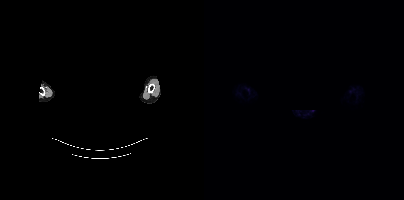
Paired axial CT (left) and PSMA PET (right), 68Ga-PSMA tracer. Acquired on Siemens Biograph mCT Flow 20. Slice 395 of 409. PET matrix 200×200, 4.1 mm in-plane voxel size. Privacy masking over the head, with the pixels inside a rectangle set to black. No tumor lesions annotated on this slice.